Left: CT. Right: PSMA PET, same axial level, [18F]PSMA-1007 tracer. Acquired on Siemens Biograph mCT Flow 20. Slice position z = -1362 mm.
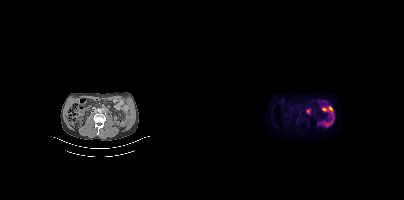
Coordinates are pixels of the whole 404×200 image, on the PET (right) panel. PSMA-avid tumor lesion bounding boxes:
| # | x0 | y0 | x1 | y1 |
|---|---|---|---|---|
| 1 | 306 | 108 | 311 | 114 |
Small PSMA-avid focus (2 to 4 PET voxels across) near (center x, center y): (297, 119).